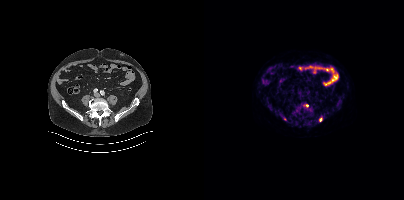
{"image_size":[404,200],"boxes_on":"pet_panel","coord_format":"x0,y0,x1,y1","partial":true,"lesion_bboxes":[],"small_foci_centers":[[320,119]],"modality":"PSMA PET/CT","view":"axial","tracer":"[18F]PSMA-1007"}